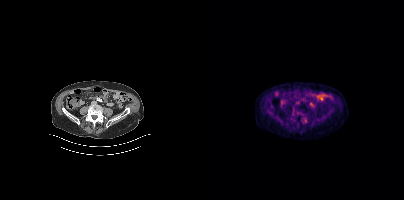
Negative for PSMA-avid disease on this slice.
modality: PSMA PET/CT | tracer: 18F-PSMA | view: axial